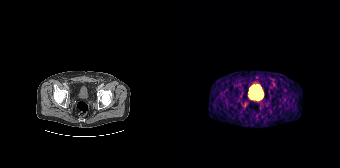
Findings: Only PSMA-avid lesion pieces thinner than 2 PET voxels on this slice (not listed).
Technique: Two-panel axial: CT | PSMA PET, 68Ga-PSMA tracer. acquired on Siemens Biograph 64-4R TruePoint. PET matrix 168×168, 4.1 mm in-plane voxel size.